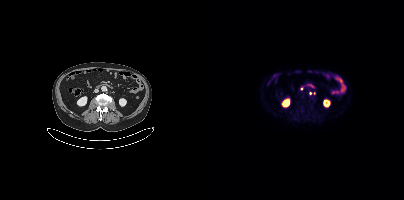
No PSMA-avid tumor lesions on this slice.